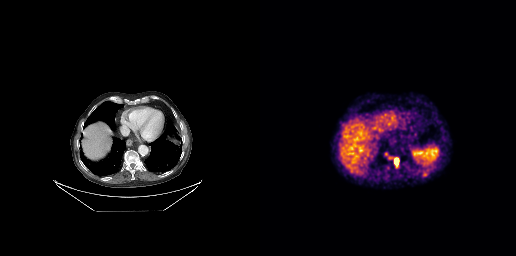
Left: CT. Right: PSMA PET, same axial level, 68Ga tracer. Acquired on GE Discovery 690. PET matrix 256×256, 2.7 mm in-plane voxel size. Coordinates are pixels of the whole 516×256 image, on the PET (right) panel. (showing 4 of 6 foci) PSMA-avid tumor lesion bounding box (x0, y0)-(x1, y1): (395, 159)-(398, 166). Small PSMA-avid foci (2 to 4 PET voxels across) near (center x, center y): (424, 174) | (388, 167) | (390, 157).